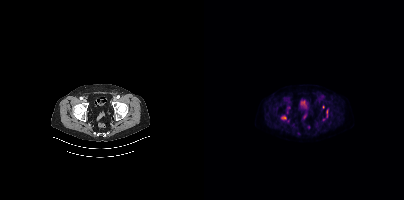
Coordinates are pixels of the whole 404×200 image, on the PET (right) panel. (showing 1 of 4 foci) Small PSMA-avid focus (2 to 4 PET voxels across) near (center x, center y): (284, 117). Paired axial CT (left) and PSMA PET (right), 18F-PSMA tracer. Acquired on Siemens Biograph mCT Flow 20. Slice 74 of 407. PET matrix 200×200, 4.1 mm in-plane voxel size.